modality: PSMA PET/CT | tracer: 68Ga | view: axial | de-identification: black rectangle is a privacy mask
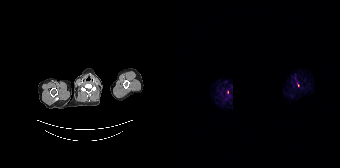
Coordinates are pixels of the whole 340×168 image, on the PET (right) panel. Small PSMA-avid focus (2 to 4 PET voxels across) near (center x, center y): (298, 85).